Two-panel axial: CT | PSMA PET, 18F-PSMA tracer. Acquired on Siemens Biograph mCT Flow 20.
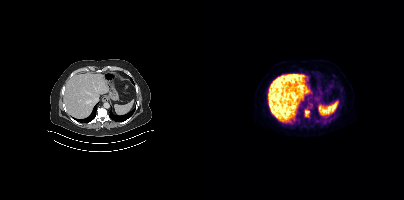
Coordinates are pixels of the whole 404×200 image, on the PET (right) panel. PSMA-avid tumor lesion bounding boxes:
| # | x0 | y0 | x1 | y1 |
|---|---|---|---|---|
| 1 | 305 | 110 | 309 | 116 |